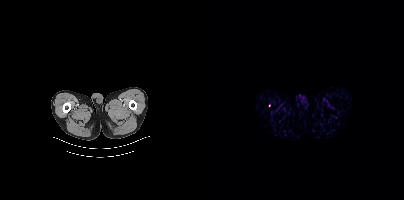
Left: CT. Right: PSMA PET, same axial level, 68Ga-PSMA tracer. Acquired on Siemens Biograph mCT Flow 20. PET matrix 200×200, 4.1 mm in-plane voxel size. Coordinates are pixels of the whole 404×200 image, on the PET (right) panel. Small PSMA-avid focus (2 to 4 PET voxels across) near (center x, center y): (269, 105).